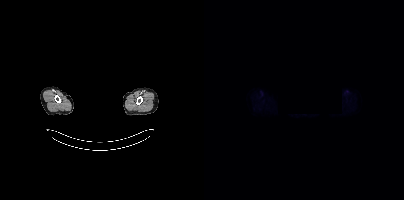
Technique: Two-panel axial: CT | PSMA PET, 18F-PSMA tracer. acquired on Siemens Biograph mCT Flow 20. PET matrix 200×200, 4.1 mm in-plane voxel size.
Note: A rectangular block over the head has been blanked out for de-identification.
Findings: No PSMA-avid tumor lesions on this slice.